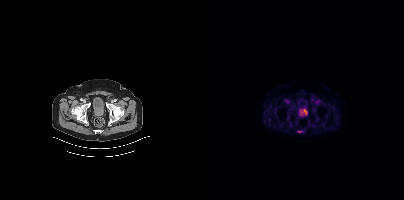
Findings: Coordinates are pixels of the whole 404×200 image, on the PET (right) panel. Small PSMA-avid focus (2 to 4 PET voxels across) near (center x, center y): (298, 131).
Technique: Paired axial CT (left) and PSMA PET (right), [18F]PSMA-1007 tracer. acquired on Siemens Biograph mCT Flow 20. PET matrix 200×200, 4.1 mm in-plane voxel size.